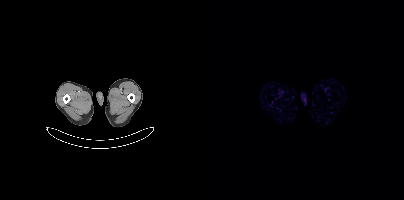
Negative for PSMA-avid disease on this slice.